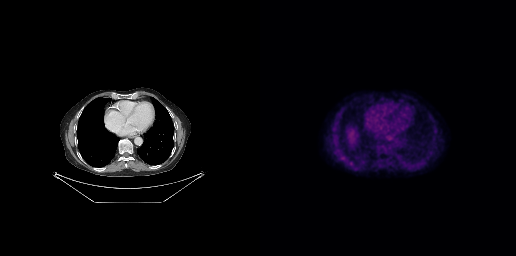
No tumor lesions annotated on this slice.